Left: CT. Right: PSMA PET, same axial level, [18F]PSMA-1007 tracer. Acquired on Siemens Biograph mCT Flow 20. Slice 14 of 423. PET matrix 200×200, 4.1 mm in-plane voxel size.
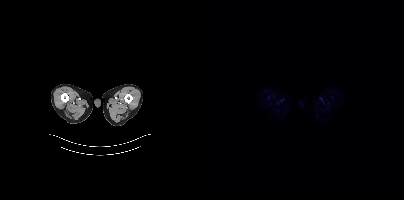
This slice has no annotated PSMA-avid lesion.